modality: PSMA PET/CT | tracer: 18F | view: axial | PET matrix: 200×200
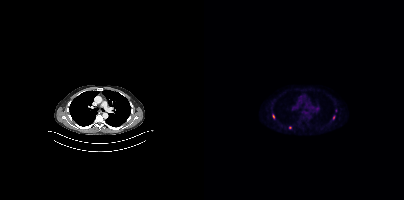
Coordinates are pixels of the whole 404×200 image, on the PET (right) panel. (showing 3 of 4 foci) PSMA-avid tumor lesion bounding boxes (x0,y0,x1,y1): [272,114,274,118] [333,115,335,119]. Small PSMA-avid focus (2 to 4 PET voxels across) near (center x, center y): (290, 127).